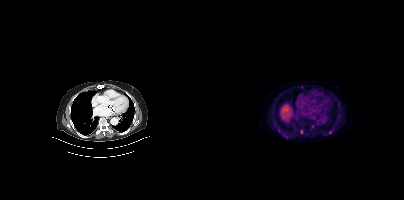
Coordinates are pixels of the whole 404×200 image, on the PET (right) panel. Small PSMA-avid foci (2 to 4 PET voxels across) near (center x, center y): (330, 132) | (286, 136) | (301, 131) | (302, 87) | (312, 126).